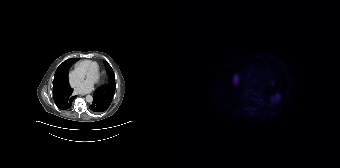
{"modality":"PSMA PET/CT","view":"axial","tracer":"[18F]PSMA-1007","image_size":[340,168],"boxes_on":"pet_panel","coord_format":"x0,y0,x1,y1","psma_avid_lesions":false}